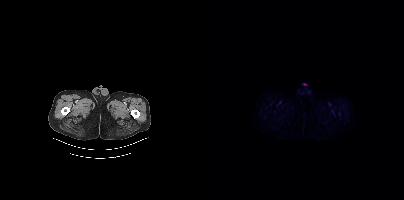
{"modality":"PSMA PET/CT","view":"axial","tracer":"18F-PSMA","image_size":[404,200],"boxes_on":"pet_panel","coord_format":"x0,y0,x1,y1","psma_avid_lesions":false}